Technique: Paired axial CT (left) and PSMA PET (right), 18F tracer.
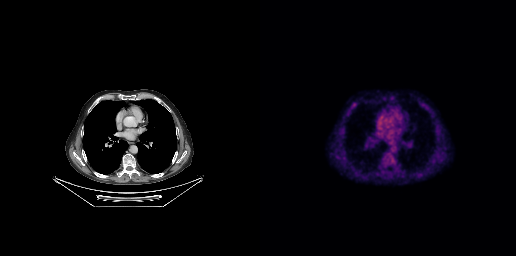
Findings: No tumor lesions annotated on this slice.